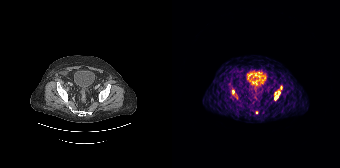
Coordinates are pixels of the whole 340×168 image, on the PET (right) panel. PSMA-avid tumor lesion bounding boxes (x0,y0,x1,y1): [274,91,280,100], [232,90,234,94]. Small PSMA-avid foci (2 to 4 PET voxels across) near (center x, center y): (281, 87), (256, 112).